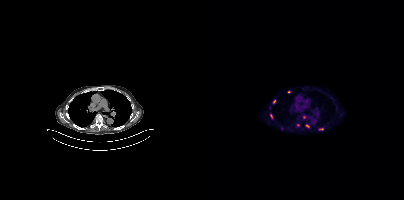
Left: CT. Right: PSMA PET, same axial level, [18F]PSMA-1007 tracer. Acquired on Siemens Biograph mCT Flow 20. Slice position z = -562 mm. Coordinates are pixels of the whole 404×200 image, on the PET (right) panel. PSMA-avid tumor lesion bounding box (x0, y0)-(x1, y1): (319, 128)-(323, 129). Small PSMA-avid foci (2 to 4 PET voxels across) near (center x, center y): (307, 125) / (288, 92) / (298, 125) / (282, 128) / (274, 101) / (271, 115) / (304, 117).